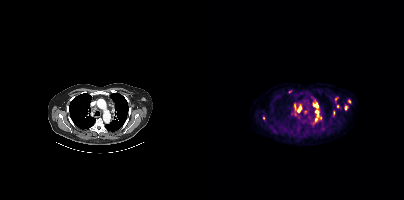
{"modality":"PSMA PET/CT","view":"axial","tracer":"18F","image_size":[404,200],"boxes_on":"pet_panel","coord_format":"x0,y0,x1,y1","partial":true,"lesion_bboxes":[[311,109,321,125],[294,104,300,115],[313,100,318,107],[333,111,334,116]],"small_foci_centers":[[336,98],[338,106],[345,107],[305,112],[263,118],[290,91],[349,101]]}